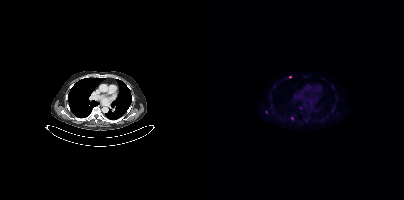
modality: PSMA PET/CT | tracer: 18F | view: axial | PET matrix: 200×200
Coordinates are pixels of the whole 404×200 image, on the PET (right) panel. Small PSMA-avid foci (2 to 4 PET voxels across) near (center x, center y): (292, 118) | (290, 76).